modality: PSMA PET/CT | tracer: 18F | view: axial
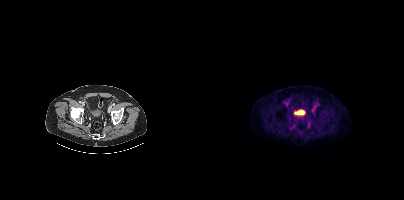
No PSMA-avid tumor lesions on this slice.